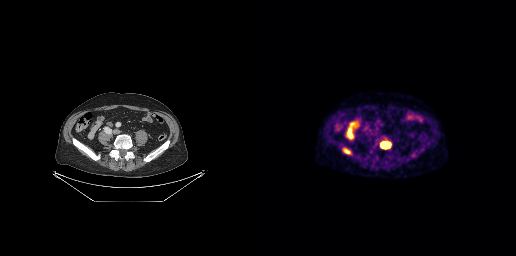
Coordinates are pixels of the whole 516×256 image, on the PET (right) panel. PSMA-avid tumor lesion bounding boxes (x0, y0)-(x1, y1): (381, 143)-(389, 147) | (343, 148)-(349, 154).